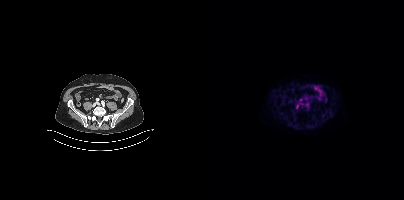
Findings: Coordinates are pixels of the whole 404×200 image, on the PET (right) panel. Small PSMA-avid focus (2 to 4 PET voxels across) near (center x, center y): (307, 104).
- Paired axial CT (left) and PSMA PET (right), [18F]PSMA-1007 tracer
- slice position z = -1568 mm